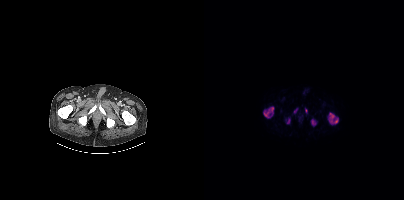
{"modality":"PSMA PET/CT","view":"axial","tracer":"[18F]PSMA-1007","image_size":[404,200],"boxes_on":"pet_panel","coord_format":"x0,y0,x1,y1","lesion_bboxes":[[328,112,338,124],[263,106,274,118],[311,119,316,125],[287,119,289,123]],"small_foci_centers":[[306,110],[295,110]]}